- Left: CT. Right: PSMA PET, same axial level, 18F-PSMA tracer
- PET matrix 200×200, 4.1 mm in-plane voxel size
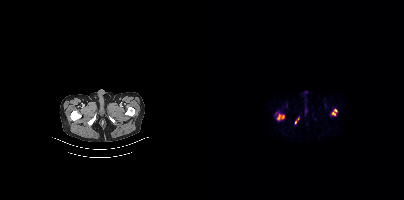
Findings: Coordinates are pixels of the whole 404×200 image, on the PET (right) panel. (showing 5 of 6 foci) PSMA-avid tumor lesion bounding box (x0, y0)-(x1, y1): (278, 115)-(280, 119). Small PSMA-avid foci (2 to 4 PET voxels across) near (center x, center y): (333, 113) / (335, 110) / (295, 121) / (282, 117).